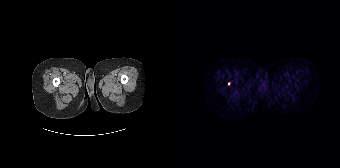
{"modality":"PSMA PET/CT","view":"axial","tracer":"[68Ga]Ga-PSMA-11","image_size":[340,168],"boxes_on":"pet_panel","coord_format":"x0,y0,x1,y1","lesion_bboxes":[],"small_foci_centers":[[228,83]]}